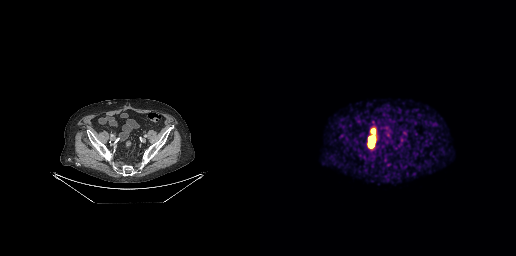
- Paired axial CT (left) and PSMA PET (right), [68Ga]Ga-PSMA-11 tracer
- slice position z = -729 mm
- PET matrix 256×256, 2.7 mm in-plane voxel size
Findings: Coordinates are pixels of the whole 516×256 image, on the PET (right) panel. PSMA-avid tumor lesion bounding box (x1, y1, x2, y2): x1=369 y1=138 x2=373 y2=146. Small PSMA-avid focus (2 to 4 PET voxels across) near (center x, center y): (372, 130).